Technique: Two-panel axial: CT | PSMA PET, [68Ga]Ga-PSMA-11 tracer. acquired on Siemens Biograph 64-4R TruePoint.
Note: Head region blanked for anonymization (face removed).
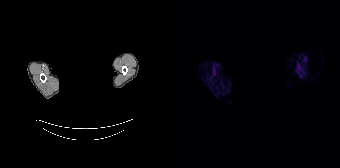
Findings: No PSMA-avid tumor lesions on this slice.